- Two-panel axial: CT | PSMA PET, [18F]PSMA-1007 tracer
- acquired on GE Discovery 690
- PET matrix 256×256, 2.7 mm in-plane voxel size
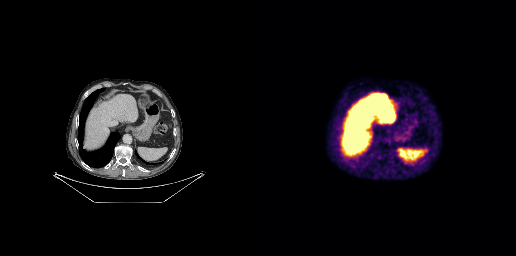
Findings: No PSMA-avid tumor lesions on this slice.